Left: CT. Right: PSMA PET, same axial level, 18F tracer. Slice 180 of 417.
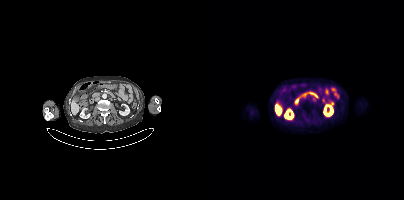
This slice has no annotated PSMA-avid lesion.